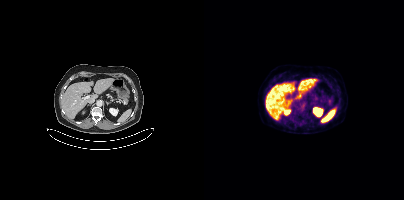
Paired axial CT (left) and PSMA PET (right), 18F tracer. No PSMA-avid tumor lesions on this slice.